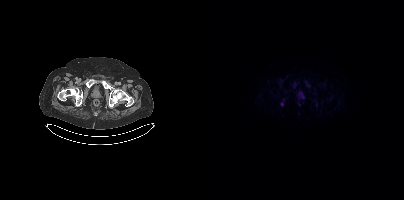
Technique: Left: CT. Right: PSMA PET, same axial level, 18F tracer. PET matrix 200×200, 4.1 mm in-plane voxel size.
Findings: Coordinates are pixels of the whole 404×200 image, on the PET (right) panel. Small PSMA-avid focus (2 to 4 PET voxels across) near (center x, center y): (282, 104).